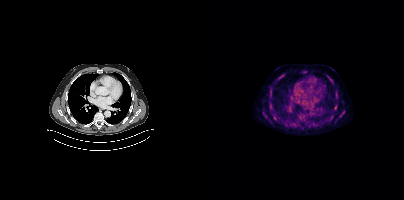
modality: PSMA PET/CT | tracer: [18F]PSMA-1007 | view: axial | PET matrix: 200×200
Coordinates are pixels of the whole 404×200 image, on the PET (right) panel. (showing 6 of 8 foci) PSMA-avid tumor lesion bounding box (x0,y0,x1,y1): [280,74,284,77]. Small PSMA-avid foci (2 to 4 PET voxels across) near (center x, center y): (335, 106), (332, 81), (266, 116), (332, 116), (275, 118).